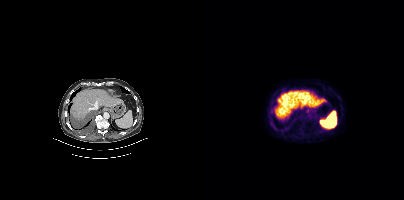
- Two-panel axial: CT | PSMA PET, 18F tracer
- PET matrix 200×200, 4.1 mm in-plane voxel size
Findings: Coordinates are pixels of the whole 404×200 image, on the PET (right) panel. PSMA-avid tumor lesion bounding box (x1, y1, x2, y2): x1=273 y1=125 x2=277 y2=130. Small PSMA-avid focus (2 to 4 PET voxels across) near (center x, center y): (285, 129).